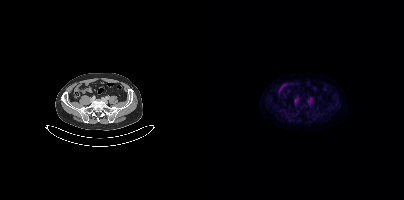
Two-panel axial: CT | PSMA PET, 18F tracer. No tumor lesions annotated on this slice.